Left: CT. Right: PSMA PET, same axial level, 18F tracer. Acquired on Siemens Biograph 64-4R TruePoint. Slice position z = -850 mm. PET matrix 168×168, 4.1 mm in-plane voxel size.
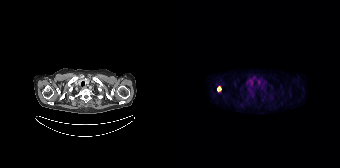
Coordinates are pixels of the whole 340×168 image, on the PET (right) panel. PSMA-avid tumor lesion bounding boxes:
| # | x0 | y0 | x1 | y1 |
|---|---|---|---|---|
| 1 | 217 | 86 | 221 | 91 |